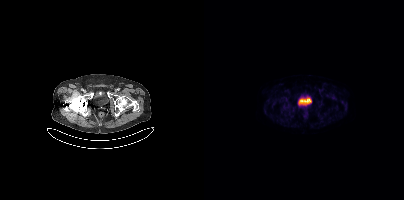
No tumor lesions annotated on this slice.